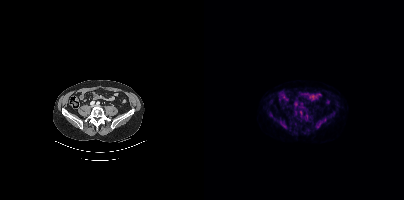
No PSMA-avid tumor lesions on this slice.